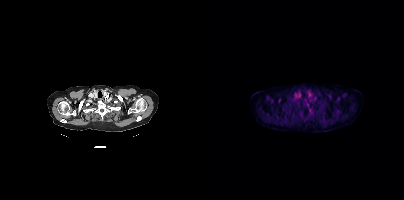
No tumor lesions annotated on this slice.